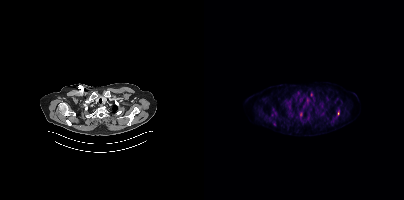
{"modality":"PSMA PET/CT","view":"axial","tracer":"[18F]PSMA-1007","image_size":[404,200],"boxes_on":"pet_panel","coord_format":"x0,y0,x1,y1","partial":true,"lesion_bboxes":[],"small_foci_centers":[[300,114],[338,113]]}